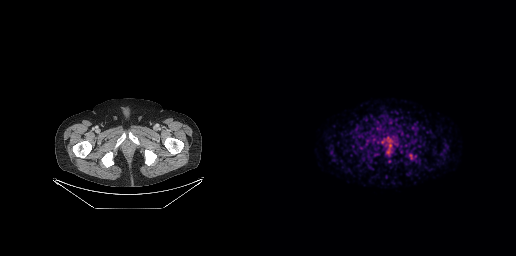
Findings: Coordinates are pixels of the whole 516×256 image, on the PET (right) panel. PSMA-avid tumor lesion bounding box (x0,y0,x1,y1): [410,154,412,158]. Small PSMA-avid focus (2 to 4 PET voxels across) near (center x, center y): (390, 145).
- Two-panel axial: CT | PSMA PET, 68Ga tracer
- slice position z = -935 mm